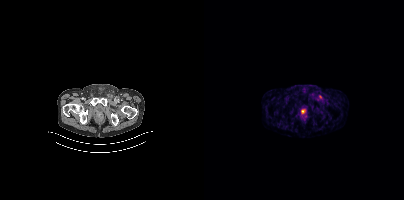
- Two-panel axial: CT | PSMA PET, 68Ga tracer
- slice position z = -1444 mm
Findings: Only PSMA-avid lesion pieces thinner than 2 PET voxels on this slice (not listed).